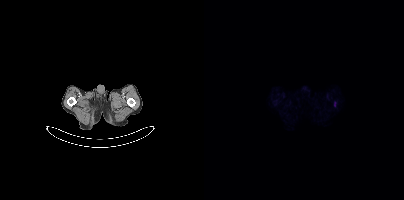
{"modality":"PSMA PET/CT","view":"axial","tracer":"18F-PSMA","image_size":[404,200],"boxes_on":"pet_panel","coord_format":"x0,y0,x1,y1","psma_avid_lesions":false}